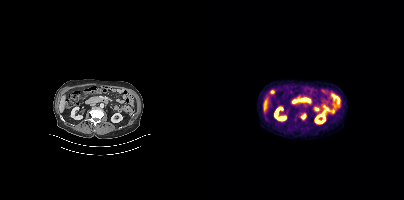
{"modality":"PSMA PET/CT","view":"axial","tracer":"18F","image_size":[404,200],"boxes_on":"pet_panel","coord_format":"x0,y0,x1,y1","lesion_bboxes":[[301,114,306,119]]}